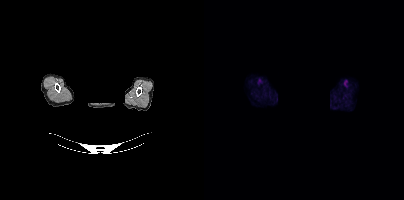
{"modality":"PSMA PET/CT","view":"axial","tracer":"18F-PSMA","image_size":[404,200],"boxes_on":"pet_panel","coord_format":"x0,y0,x1,y1","de-identification":"face masked with black rectangle","psma_avid_lesions":false}